modality: PSMA PET/CT | tracer: 18F-PSMA | view: axial
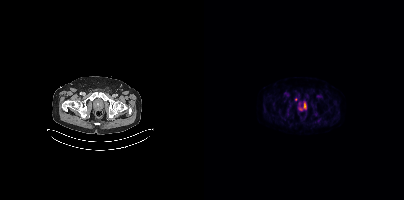
Only PSMA-avid lesion pieces thinner than 2 PET voxels on this slice (not listed).